Left: CT. Right: PSMA PET, same axial level, 18F tracer. Acquired on Siemens Biograph mCT Flow 20. PET matrix 200×200, 4.1 mm in-plane voxel size.
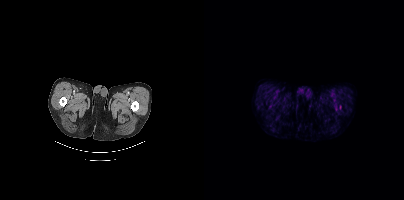
Only PSMA-avid lesion pieces thinner than 2 PET voxels on this slice (not listed).